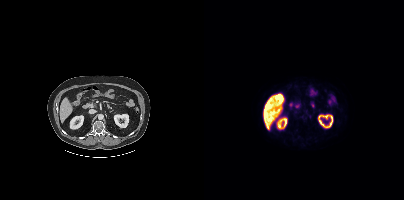
{"modality":"PSMA PET/CT","view":"axial","tracer":"18F","image_size":[404,200],"boxes_on":"pet_panel","coord_format":"x0,y0,x1,y1","psma_avid_lesions":false}